Paired axial CT (left) and PSMA PET (right), 18F tracer. Acquired on Siemens Biograph mCT Flow 20. Slice 396 of 444. De-identified by setting a box covering the face to black before release.
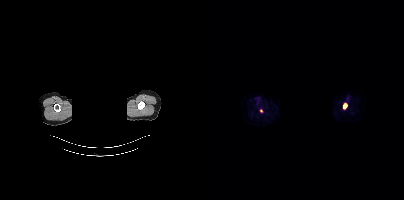
Coordinates are pixels of the whole 404×200 image, on the PET (right) panel. PSMA-avid tumor lesion bounding box (x1, y1, x2, y2): x1=343 y1=103 x2=347 y2=109. Small PSMA-avid focus (2 to 4 PET voxels across) near (center x, center y): (261, 110).